Left: CT. Right: PSMA PET, same axial level, 18F tracer. Acquired on Siemens Biograph mCT Flow 20. Slice 246 of 444. PET matrix 200×200, 4.1 mm in-plane voxel size.
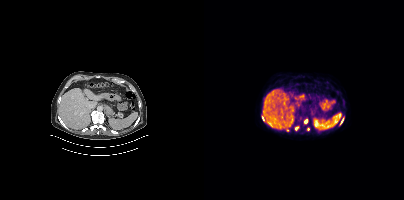
Coordinates are pixels of the whole 404×200 image, on the PET (right) panel. PSMA-avid tumor lesion bounding boxes:
| # | x0 | y0 | x1 | y1 |
|---|---|---|---|---|
| 1 | 304 | 119 | 307 | 123 |
Small PSMA-avid foci (2 to 4 PET voxels across) near (center x, center y): (296, 128); (342, 121); (308, 129).